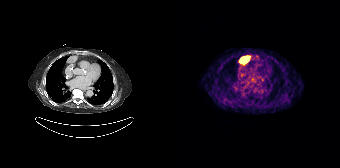
Coordinates are pixels of the whole 340×168 image, on the PET (right) panel. PSMA-avid tumor lesion bounding box (x0, y0)-(x1, y1): (240, 56)-(249, 63).